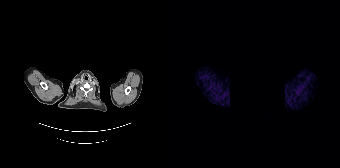
Some pixels were blanked for anonymization.
Negative for PSMA-avid disease on this slice.